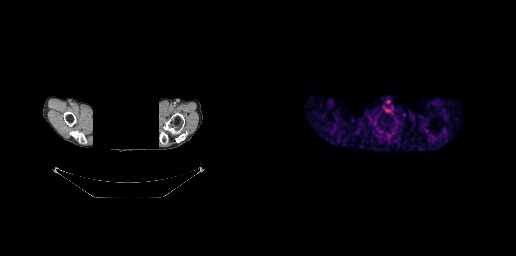
No PSMA-avid tumor lesions on this slice.
Face de-identified by blanking a block of the head.